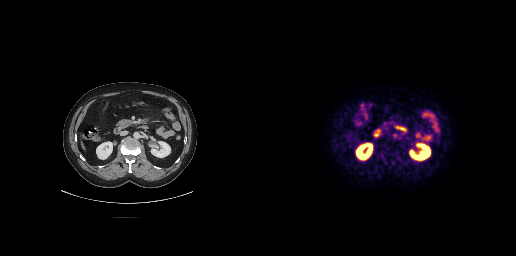
Left: CT. Right: PSMA PET, same axial level, [18F]PSMA-1007 tracer. Acquired on GE Discovery 690. PET matrix 256×256, 2.7 mm in-plane voxel size. Negative for PSMA-avid disease on this slice.